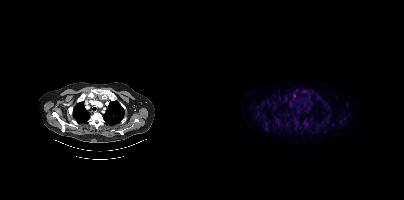
Coordinates are pixels of the whole 404×200 image, on the PET (right) panel. Small PSMA-avid focus (2 to 4 PET voxels across) near (center x, center y): (294, 95).
modality: PSMA PET/CT | tracer: [18F]PSMA-1007 | view: axial